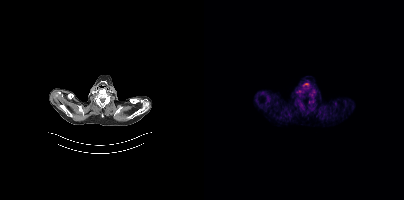
{"modality":"PSMA PET/CT","view":"axial","tracer":"18F","image_size":[404,200],"boxes_on":"pet_panel","coord_format":"x0,y0,x1,y1","psma_avid_lesions":false}